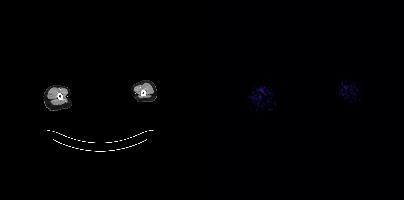
modality: PSMA PET/CT | tracer: [18F]PSMA-1007 | view: axial | PET matrix: 200×200 | deidentification: head region blacked out before release
No tumor lesions annotated on this slice.